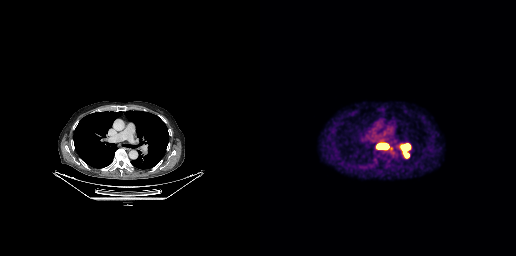
Findings: Coordinates are pixels of the whole 516×256 image, on the PET (right) panel. (showing 2 of 3 foci) PSMA-avid tumor lesion bounding boxes (x0, y0)-(x1, y1): (399, 143)-(411, 158) | (376, 142)-(389, 149).
Technique: Paired axial CT (left) and PSMA PET (right), 18F tracer. slice position z = -239 mm.